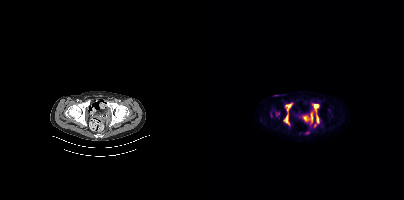
Findings: Coordinates are pixels of the whole 404×200 image, on the PET (right) panel. (showing 6 of 8 foci) PSMA-avid tumor lesion bounding boxes (x0, y0)-(x1, y1): (283, 107)-(288, 123) | (313, 104)-(318, 111) | (316, 115)-(318, 122) | (287, 103)-(291, 107). Small PSMA-avid foci (2 to 4 PET voxels across) near (center x, center y): (305, 118) | (278, 114).
Technique: Two-panel axial: CT | PSMA PET, [18F]PSMA-1007 tracer. slice position z = -844 mm.